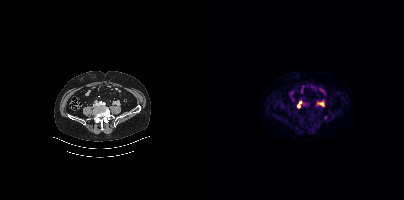
Coordinates are pixels of the whole 404×200 image, on the PET (right) panel. Small PSMA-avid foci (2 to 4 PET voxels across) near (center x, center y): (298, 106); (300, 102).